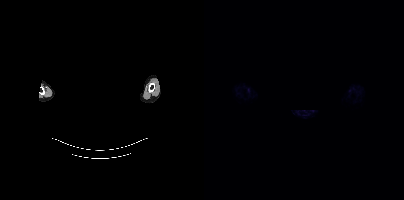
Technique: Paired axial CT (left) and PSMA PET (right), 68Ga tracer.
Note: A rectangular block over the head has been blanked out for de-identification.
Findings: Negative for PSMA-avid disease on this slice.